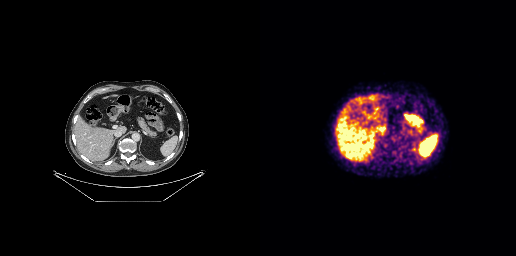
Technique: Left: CT. Right: PSMA PET, same axial level, [68Ga]Ga-PSMA-11 tracer. PET matrix 256×256, 2.7 mm in-plane voxel size.
Findings: Negative for PSMA-avid disease on this slice.